Left: CT. Right: PSMA PET, same axial level, 18F tracer. Slice position z = -1584 mm. PET matrix 200×200, 4.1 mm in-plane voxel size.
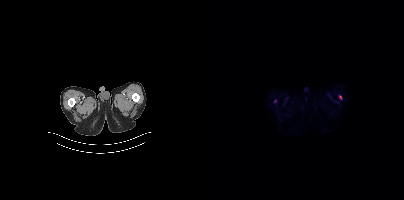
Coordinates are pixels of the whole 404×200 image, on the PET (right) panel. Small PSMA-avid foci (2 to 4 PET voxels across) near (center x, center y): (340, 97) (275, 100).